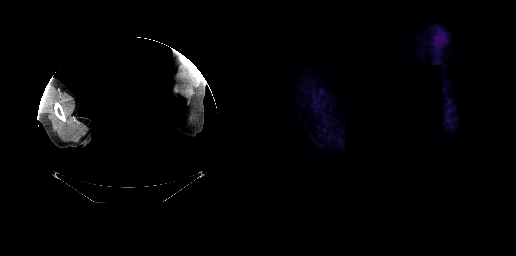
deidentification: face masked with black rectangle | modality: PSMA PET/CT | tracer: [18F]PSMA-1007 | view: axial | PET matrix: 256×256
This slice has no annotated PSMA-avid lesion.